Left: CT. Right: PSMA PET, same axial level, 18F-PSMA tracer. Slice position z = -1107 mm.
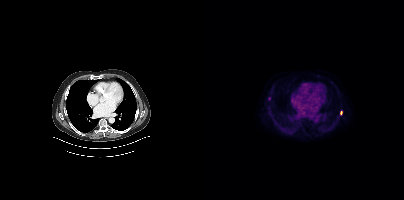
Coordinates are pixels of the whole 404×200 image, on the PET (right) panel. Small PSMA-avid focus (2 to 4 PET voxels across) near (center x, center y): (341, 112).